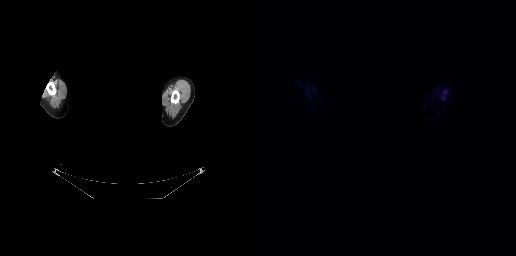
{"modality":"PSMA PET/CT","view":"axial","tracer":"18F-PSMA","image_size":[516,256],"boxes_on":"pet_panel","coord_format":"x0,y0,x1,y1","psma_avid_lesions":false,"redaction":"facial region redacted"}